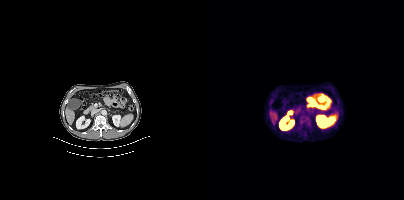
Coordinates are pixels of the whole 404×200 image, on the PET (right) panel. PSMA-avid tumor lesion bounding boxes (x0, y0)-(x1, y1): (299, 115)-(310, 126) / (303, 133)-(306, 137).